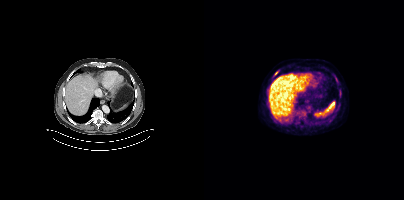
{"modality":"PSMA PET/CT","view":"axial","tracer":"[18F]PSMA-1007","image_size":[404,200],"boxes_on":"pet_panel","coord_format":"x0,y0,x1,y1","lesion_bboxes":[],"small_foci_centers":[[276,73],[335,77],[340,94]]}